modality: PSMA PET/CT | tracer: [18F]PSMA-1007 | view: axial
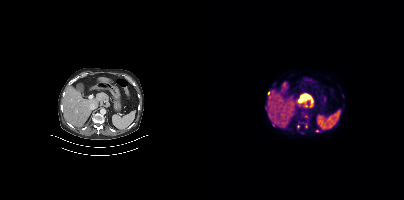
Only PSMA-avid lesion pieces thinner than 2 PET voxels on this slice (not listed).